Paired axial CT (left) and PSMA PET (right), 18F-PSMA tracer. Acquired on GE Discovery 690.
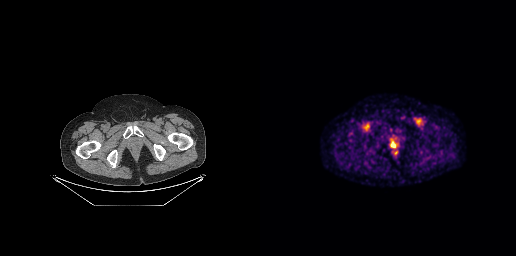
Coordinates are pixels of the whole 516×256 image, on the PET (right) panel. PSMA-avid tumor lesion bounding box (x0, y0)-(x1, y1): (391, 143)-(395, 148).